modality: PSMA PET/CT | tracer: 18F-PSMA | view: axial
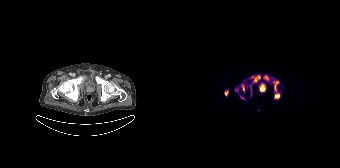
Coordinates are pixels of the whole 340×168 image, on the PET (right) panel. (showing 10 of 11 foci) PSMA-avid tumor lesion bounding boxes (x1, y1, x2, y2): x1=273 y1=81 x2=280 y2=99; x1=263 y1=75 x2=269 y2=81; x1=241 y1=83 x2=245 y2=92; x1=253 y1=75 x2=258 y2=82; x1=245 y1=81 x2=252 y2=94; x1=224 y1=90 x2=228 y2=96; x1=240 y1=96 x2=244 y2=99. Small PSMA-avid foci (2 to 4 PET voxels across) near (center x, center y): (236, 89); (272, 78); (251, 76).